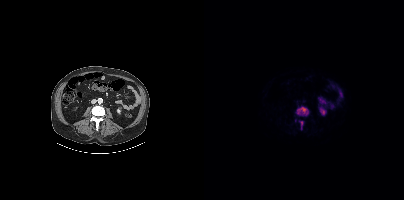
- Two-panel axial: CT | PSMA PET, [18F]PSMA-1007 tracer
- acquired on Siemens Biograph mCT Flow 20
- slice position z = -1459 mm
Findings: Coordinates are pixels of the whole 404×200 image, on the PET (right) panel. (showing 2 of 3 foci) PSMA-avid tumor lesion bounding boxes (x0, y0)-(x1, y1): (296, 106)-(308, 115) / (299, 121)-(303, 129).